Technique: Two-panel axial: CT | PSMA PET, [68Ga]Ga-PSMA-11 tracer.
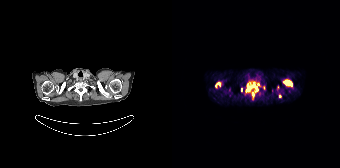
Findings: Coordinates are pixels of the whole 340×168 image, on the PET (right) panel. (showing 7 of 10 foci) PSMA-avid tumor lesion bounding boxes (x1, y1, x2, y2): x1=284 y1=80 x2=292 y2=85 / x1=215 y1=82 x2=220 y2=87 / x1=247 y1=84 x2=250 y2=90 / x1=256 y1=86 x2=257 y2=90. Small PSMA-avid foci (2 to 4 PET voxels across) near (center x, center y): (241, 89) / (253, 85) / (279, 96).